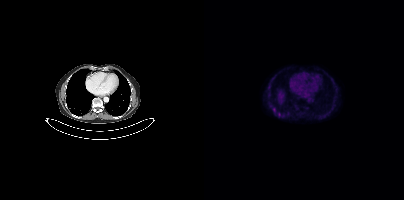
Paired axial CT (left) and PSMA PET (right), [18F]PSMA-1007 tracer. Slice 244 of 413. Only PSMA-avid lesion pieces thinner than 2 PET voxels on this slice (not listed).